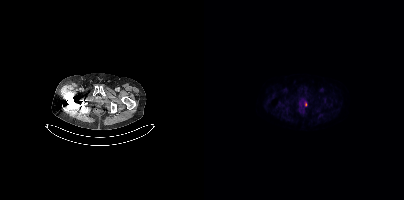
- Left: CT. Right: PSMA PET, same axial level, 18F tracer
- acquired on Siemens Biograph mCT Flow 20
- PET matrix 200×200, 4.1 mm in-plane voxel size
Findings: Coordinates are pixels of the whole 404×200 image, on the PET (right) panel. PSMA-avid tumor lesion bounding box (x0, y0)-(x1, y1): (304, 101)-(307, 106).